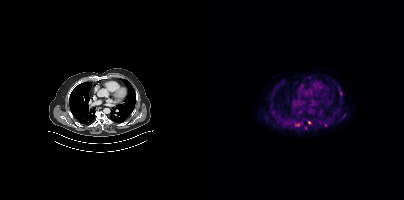
Coordinates are pixels of the whole 404×200 image, on the PET (right) panel. (showing 4 of 5 foci) PSMA-avid tumor lesion bounding boxes (x0, y0)-(x1, y1): (295, 123)-(299, 126) / (340, 91)-(342, 95). Small PSMA-avid foci (2 to 4 PET voxels across) near (center x, center y): (309, 122) / (325, 125). Paired axial CT (left) and PSMA PET (right), [18F]PSMA-1007 tracer. Slice position z = -1034 mm. PET matrix 200×200, 4.1 mm in-plane voxel size.